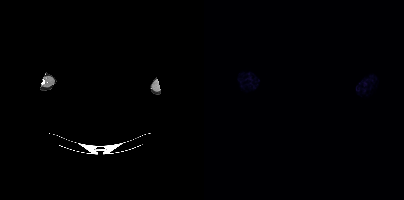
Left: CT. Right: PSMA PET, same axial level, [18F]PSMA-1007 tracer. Acquired on Siemens Biograph mCT Flow 20. An anonymization step blacked out a rectangle over the head in this scan. Negative for PSMA-avid disease on this slice.